- Two-panel axial: CT | PSMA PET, [18F]PSMA-1007 tracer
- acquired on Siemens Biograph mCT Flow 20
- slice position z = 228 mm
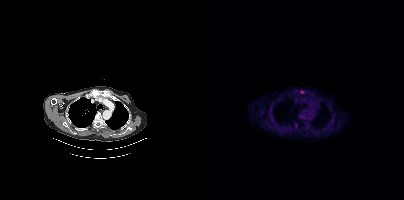
Findings: Only PSMA-avid lesion pieces thinner than 2 PET voxels on this slice (not listed).